Left: CT. Right: PSMA PET, same axial level, 18F tracer. PET matrix 200×200, 4.1 mm in-plane voxel size. De-identified by setting a box covering the face to black before release.
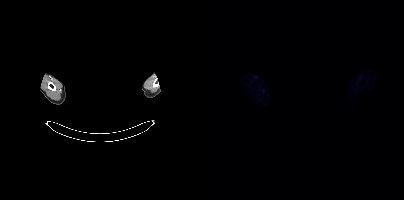
No tumor lesions annotated on this slice.